Two-panel axial: CT | PSMA PET, 18F tracer. Acquired on Siemens Biograph mCT Flow 20. PET matrix 200×200, 4.1 mm in-plane voxel size.
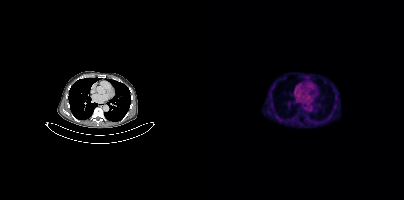
Coordinates are pixels of the whole 404×200 image, on the PET (right) panel. Small PSMA-avid focus (2 to 4 PET voxels across) near (center x, center y): (270, 97).